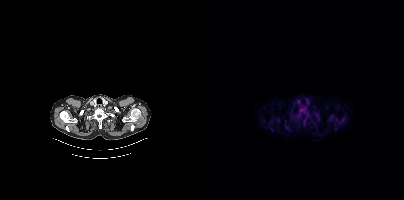
Coordinates are pixels of the whole 404×200 image, on the PET (right) panel. (showing 1 of 2 foci) PSMA-avid tumor lesion bounding box (x0, y0)-(x1, y1): (300, 108)-(304, 112).